Technique: Two-panel axial: CT | PSMA PET, 18F-PSMA tracer. acquired on Siemens Biograph mCT Flow 20.
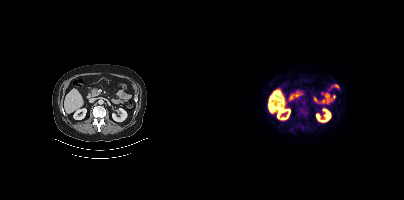
Findings: Coordinates are pixels of the whole 404×200 image, on the PET (right) panel. PSMA-avid tumor lesion bounding box (x0,y0,x1,y1): [297,106,309,119].